Two-panel axial: CT | PSMA PET, [68Ga]Ga-PSMA-11 tracer. Acquired on GE Discovery 690. Slice position z = -674 mm. PET matrix 256×256, 2.7 mm in-plane voxel size.
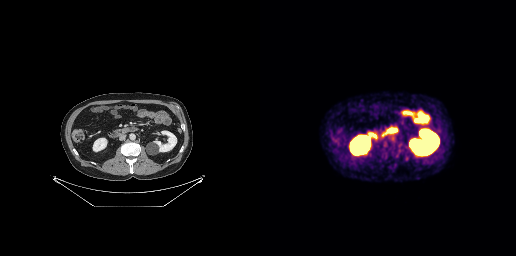
No tumor lesions annotated on this slice.